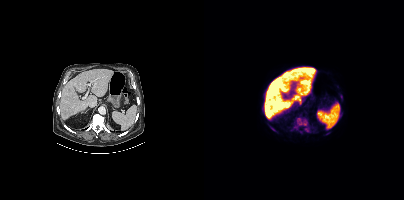
Two-panel axial: CT | PSMA PET, [18F]PSMA-1007 tracer. Acquired on Siemens Biograph mCT Flow 20. PET matrix 200×200, 4.1 mm in-plane voxel size. Coordinates are pixels of the whole 404×200 image, on the PET (right) panel. PSMA-avid tumor lesion bounding boxes (x0,y0,x1,y1): [293,117,309,132]; [270,126,276,131]. Small PSMA-avid foci (2 to 4 PET voxels across) near (center x, center y): (300, 131); (337, 86).